Left: CT. Right: PSMA PET, same axial level, 18F-PSMA tracer. Slice 104 of 263. PET matrix 256×256, 2.7 mm in-plane voxel size.
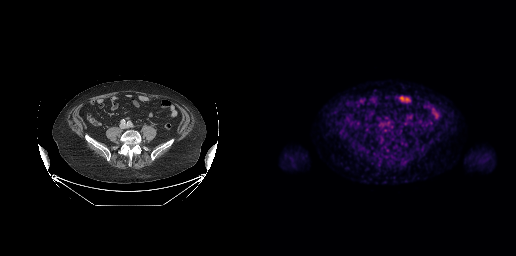
No tumor lesions annotated on this slice.